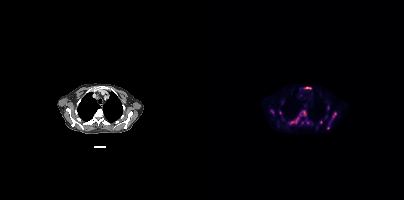
Coordinates are pixels of the whole 404×200 image, on the PET (right) panel. PSMA-avid tumor lesion bounding boxes (x0,y0,x1,y1): [288,111,305,124], [332,112,336,119], [304,87,311,89], [327,105,329,109]. Small PSMA-avid foci (2 to 4 PET voxels across) near (center x, center y): (272, 111), (308, 122), (280, 112), (320, 122), (328, 128), (302, 122).